modality: PSMA PET/CT | tracer: 68Ga | view: axial | PET matrix: 256×256
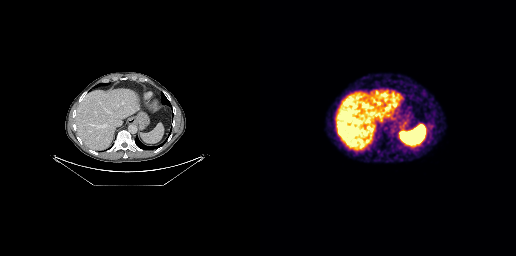
Only PSMA-avid lesion pieces thinner than 2 PET voxels on this slice (not listed).